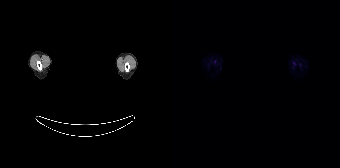
Facial anatomy redacted by setting a rectangular region of the head to black. Paired axial CT (left) and PSMA PET (right), 18F tracer. PET matrix 168×168, 4.1 mm in-plane voxel size. Negative for PSMA-avid disease on this slice.